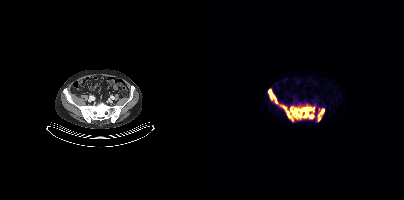
- Paired axial CT (left) and PSMA PET (right), 18F tracer
- slice position z = -871 mm
Findings: Coordinates are pixels of the whole 404×200 image, on the PET (right) panel. (showing 6 of 8 foci) PSMA-avid tumor lesion bounding boxes (x1, y1, x2, y2): x1=290 y1=107 x2=311 y2=117; x1=268 y1=89 x2=277 y2=103; x1=280 y1=105 x2=291 y2=117; x1=318 y1=113 x2=321 y2=120; x1=310 y1=114 x2=313 y2=118. Small PSMA-avid focus (2 to 4 PET voxels across) near (center x, center y): (322, 110).